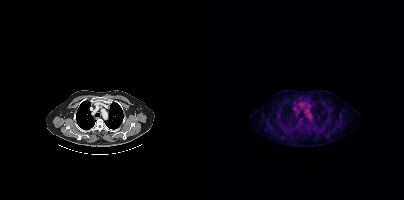
Technique: Two-panel axial: CT | PSMA PET, 18F-PSMA tracer.
Findings: No tumor lesions annotated on this slice.